modality: PSMA PET/CT | tracer: 18F-PSMA | view: axial | PET matrix: 200×200
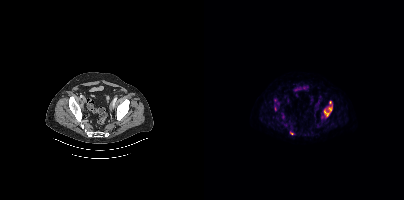
Coordinates are pixels of the whole 404×200 image, on the PET (right) panel. (showing 3 of 4 foci) PSMA-avid tumor lesion bounding box (x0,y0,x1,y1): [324,106,331,116]. Small PSMA-avid foci (2 to 4 PET voxels across) near (center x, center y): (330, 102), (291, 133).